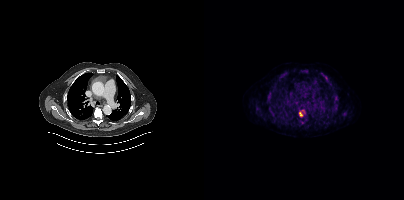
Technique: Two-panel axial: CT | PSMA PET, 18F tracer. slice 333 of 454. PET matrix 200×200, 4.1 mm in-plane voxel size.
Findings: Coordinates are pixels of the whole 404×200 image, on the PET (right) panel. (showing 11 of 13 foci) PSMA-avid tumor lesion bounding boxes (x0, y0)-(x1, y1): (299, 110)-(305, 116) | (267, 94)-(271, 99) | (321, 73)-(328, 80) | (334, 96)-(338, 102) | (301, 70)-(308, 73) | (269, 110)-(274, 114) | (281, 72)-(285, 76) | (332, 109)-(336, 112). Small PSMA-avid foci (2 to 4 PET voxels across) near (center x, center y): (302, 122) | (279, 119) | (345, 113).